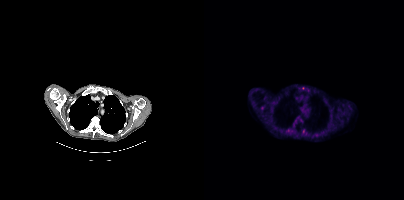
Findings: Coordinates are pixels of the whole 404×200 image, on the PET (right) panel. (showing 1 of 2 foci) Small PSMA-avid focus (2 to 4 PET voxels across) near (center x, center y): (302, 87).
- Paired axial CT (left) and PSMA PET (right), 18F tracer
- acquired on Siemens Biograph mCT Flow 20